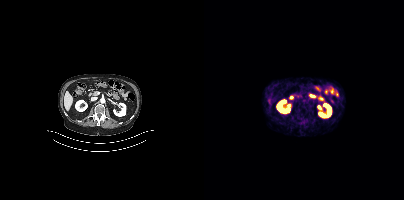
{"modality":"PSMA PET/CT","view":"axial","tracer":"68Ga-PSMA","image_size":[404,200],"boxes_on":"pet_panel","coord_format":"x0,y0,x1,y1","psma_avid_lesions":false}